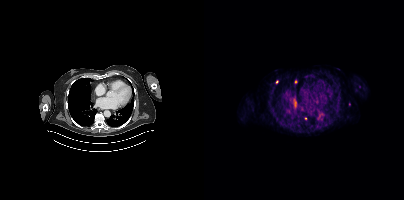
{"modality":"PSMA PET/CT","view":"axial","tracer":"68Ga-PSMA","image_size":[404,200],"boxes_on":"pet_panel","coord_format":"x0,y0,x1,y1","lesion_bboxes":[],"small_foci_centers":[[296,81],[277,82],[305,118]]}